Paired axial CT (left) and PSMA PET (right), 18F-PSMA tracer. Acquired on Siemens Biograph mCT Flow 20. PET matrix 200×200, 4.1 mm in-plane voxel size.
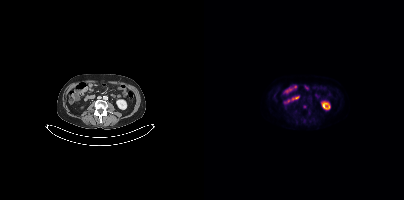
Coordinates are pixels of the whole 404×200 image, on the PET (right) panel. Small PSMA-avid focus (2 to 4 PET voxels across) near (center x, center y): (304, 106).